Two-panel axial: CT | PSMA PET, [18F]PSMA-1007 tracer. Acquired on Siemens Biograph mCT Flow 20. Slice position z = -507 mm.
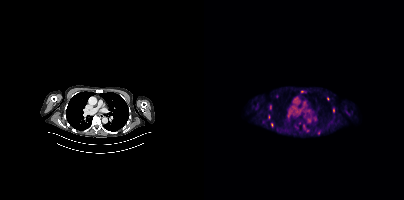
Coordinates are pixels of the whole 404×200 image, on the PET (right) panel. PSMA-avid tumor lesion bounding boxes:
| # | x0 | y0 | x1 | y1 |
|---|---|---|---|---|
| 1 | 333 | 108 | 334 | 112 |
Small PSMA-avid focus (2 to 4 PET voxels across) near (center x, center y): (271, 124).